- Left: CT. Right: PSMA PET, same axial level, [18F]PSMA-1007 tracer
- acquired on Siemens Biograph mCT Flow 20
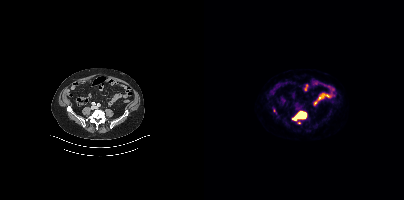
Findings: Coordinates are pixels of the whole 404×200 image, on the PET (right) panel. (showing 2 of 3 foci) PSMA-avid tumor lesion bounding box (x0,y0,x1,y1): [292,111,306,120]. Small PSMA-avid focus (2 to 4 PET voxels across) near (center x, center y): (274, 110).